Paired axial CT (left) and PSMA PET (right), 68Ga-PSMA tracer. Slice position z = -695 mm.
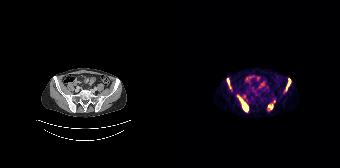
Coordinates are pixels of the whole 340×168 image, on the PET (right) panel. (showing 4 of 5 foci) PSMA-avid tumor lesion bounding boxes (x0,y0,x1,y1): [239,97,248,111], [268,100,275,110], [285,78,290,91], [227,79,229,84].